Paired axial CT (left) and PSMA PET (right), 18F-PSMA tracer. Acquired on Siemens Biograph mCT Flow 20. Slice 66 of 401.
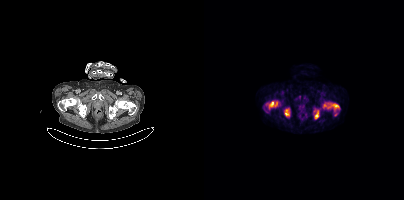
Coordinates are pixels of the whole 404×200 image, on the PET (right) panel. PSMA-avid tumor lesion bounding boxes (partial; 2 more foci not listed):
| # | x0 | y0 | x1 | y1 |
|---|---|---|---|---|
| 1 | 324 | 103 | 339 | 110 |
| 2 | 285 | 109 | 289 | 115 |
| 3 | 315 | 110 | 318 | 118 |
| 4 | 269 | 102 | 273 | 106 |
| 5 | 275 | 102 | 277 | 106 |
Small PSMA-avid focus (2 to 4 PET voxels across) near (center x, center y): (335, 114).